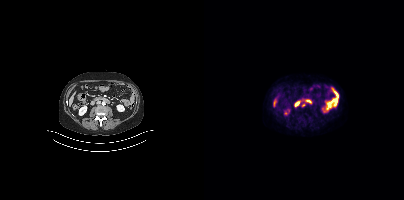
Findings: Coordinates are pixels of the whole 404×200 image, on the PET (right) panel. Small PSMA-avid focus (2 to 4 PET voxels across) near (center x, center y): (303, 105).
- Left: CT. Right: PSMA PET, same axial level, [18F]PSMA-1007 tracer
- acquired on Siemens Biograph mCT Flow 20
- slice position z = -796 mm
- PET matrix 200×200, 4.1 mm in-plane voxel size